Technique: Paired axial CT (left) and PSMA PET (right), 18F tracer. acquired on Siemens Biograph mCT Flow 20. slice 268 of 377.
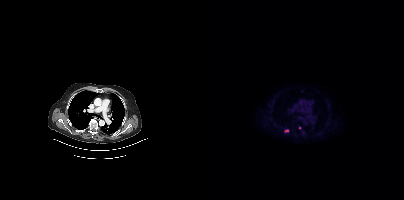
Findings: Coordinates are pixels of the whole 404×200 image, on the PET (right) panel. Small PSMA-avid foci (2 to 4 PET voxels across) near (center x, center y): (286, 130); (299, 127).